Left: CT. Right: PSMA PET, same axial level, 18F tracer.
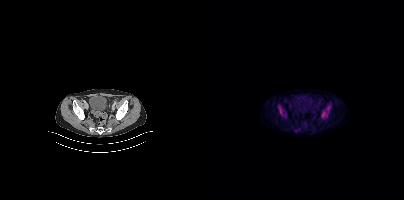
Coordinates are pixels of the whole 404×200 image, on the PET (right) panel. PSMA-avid tumor lesion bounding boxes (x1, y1, x2, y2): x1=322 y1=112 x2=325 y2=117 / x1=279 y1=110 x2=282 y2=115. Small PSMA-avid focus (2 to 4 PET voxels across) near (center x, center y): (328, 108).